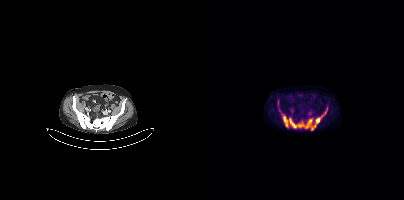
Technique: Paired axial CT (left) and PSMA PET (right), 18F tracer.
Findings: Coordinates are pixels of the whole 404×200 image, on the PET (right) panel. (showing 3 of 4 foci) PSMA-avid tumor lesion bounding boxes (x0, y0)-(x1, y1): (282, 114)-(312, 128) / (316, 107)-(327, 123) / (311, 125)-(315, 129).